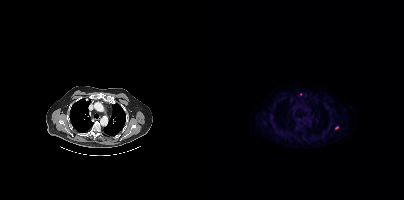
Paired axial CT (left) and PSMA PET (right), [18F]PSMA-1007 tracer. Acquired on Siemens Biograph mCT Flow 20. PET matrix 200×200, 4.1 mm in-plane voxel size. Coordinates are pixels of the whole 404×200 image, on the PET (right) panel. Small PSMA-avid focus (2 to 4 PET voxels across) near (center x, center y): (300, 94).